Two-panel axial: CT | PSMA PET, [18F]PSMA-1007 tracer. Acquired on Siemens Biograph 64-4R TruePoint.
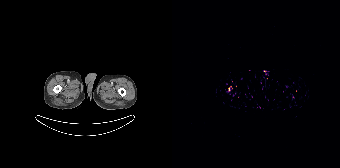
Coordinates are pixels of the whole 340×168 image, on the PET (right) panel. PSMA-avid tumor lesion bounding boxes:
| # | x0 | y0 | x1 | y1 |
|---|---|---|---|---|
| 1 | 227 | 86 | 232 | 92 |